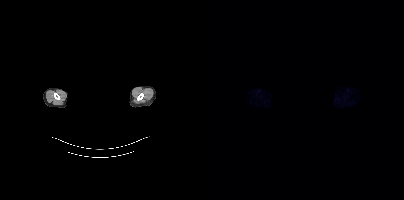
{"image_size":[404,200],"boxes_on":"pet_panel","coord_format":"x0,y0,x1,y1","psma_avid_lesions":false,"modality":"PSMA PET/CT","view":"axial","tracer":"18F-PSMA","deidentification":"head region blacked out before release"}